Left: CT. Right: PSMA PET, same axial level, 68Ga-PSMA tracer. Acquired on GE Discovery 690. Slice 57 of 263. PET matrix 256×256, 2.7 mm in-plane voxel size.
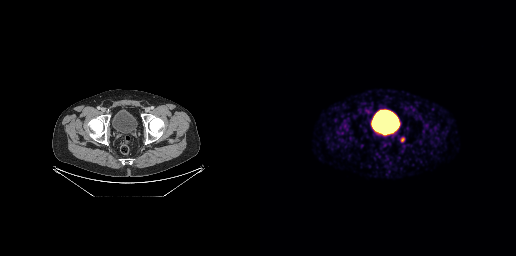
Only PSMA-avid lesion pieces thinner than 2 PET voxels on this slice (not listed).